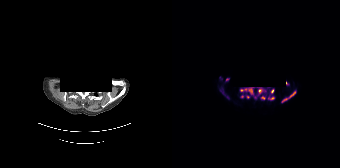
Privacy masking over the head, with the pixels inside a rectangle set to black. Paired axial CT (left) and PSMA PET (right), 18F tracer.
Coordinates are pixels of the whole 340×168 image, on the PET (right) panel. PSMA-avid tumor lesion bounding boxes (partial; 3 more foci not listed):
| # | x0 | y0 | x1 | y1 |
|---|---|---|---|---|
| 1 | 282 | 91 | 295 | 102 |
| 2 | 249 | 88 | 252 | 93 |
| 3 | 258 | 89 | 261 | 93 |
| 4 | 271 | 89 | 273 | 93 |
| 5 | 270 | 97 | 274 | 99 |
Small PSMA-avid foci (2 to 4 PET voxels across) near (center x, center y): (241, 90); (227, 80); (263, 98); (286, 83); (221, 91); (245, 89); (247, 96).